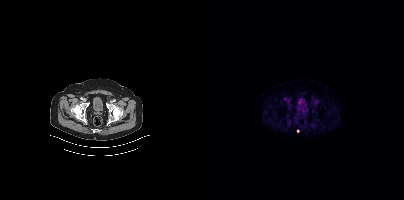
Technique: Two-panel axial: CT | PSMA PET, 18F-PSMA tracer. acquired on Siemens Biograph mCT Flow 20.
Findings: Coordinates are pixels of the whole 404×200 image, on the PET (right) panel. Small PSMA-avid focus (2 to 4 PET voxels across) near (center x, center y): (297, 130).